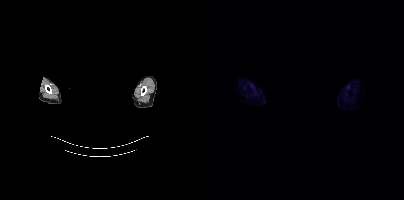
Technique: Paired axial CT (left) and PSMA PET (right), [18F]PSMA-1007 tracer.
Note: A rectangle over the head was blacked out to remove identifiable facial features.
Findings: Negative for PSMA-avid disease on this slice.